Technique: Two-panel axial: CT | PSMA PET, 18F tracer. slice 290 of 387. PET matrix 200×200, 4.1 mm in-plane voxel size.
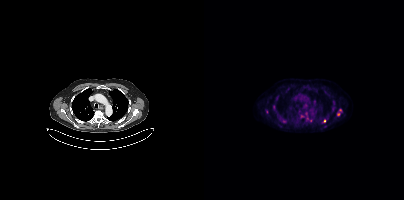
Findings: Coordinates are pixels of the whole 404×200 image, on the PET (right) panel. (showing 5 of 6 foci) PSMA-avid tumor lesion bounding box (x0, y0)-(x1, y1): (308, 119)-(312, 121). Small PSMA-avid foci (2 to 4 PET voxels across) near (center x, center y): (266, 111); (338, 114); (324, 120); (340, 109).